Technique: Left: CT. Right: PSMA PET, same axial level, 18F-PSMA tracer. acquired on Siemens Biograph mCT Flow 20. PET matrix 200×200, 4.1 mm in-plane voxel size.
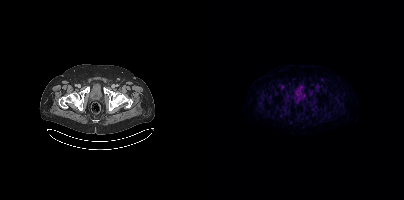
Findings: No tumor lesions annotated on this slice.